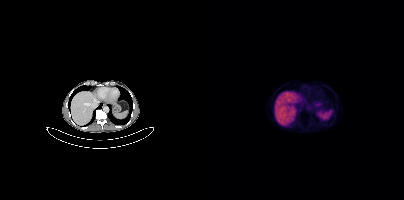
Negative for PSMA-avid disease on this slice. Paired axial CT (left) and PSMA PET (right), 68Ga tracer. Slice 232 of 409.